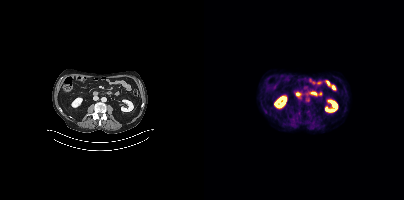
{"modality":"PSMA PET/CT","view":"axial","tracer":"18F","image_size":[404,200],"boxes_on":"pet_panel","coord_format":"x0,y0,x1,y1","psma_avid_lesions":false}